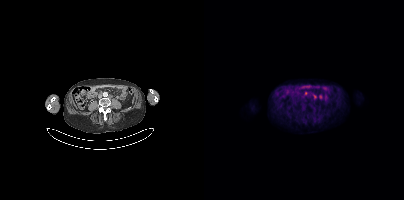
Coordinates are pixels of the whole 404×200 image, on the PET (right) panel. Small PSMA-avid foci (2 to 4 PET voxels across) near (center x, center y): (305, 93), (314, 96).